Paired axial CT (left) and PSMA PET (right), [18F]PSMA-1007 tracer. Acquired on Siemens Biograph mCT Flow 20.
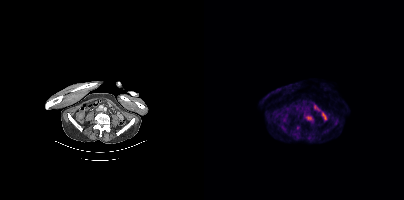
Coordinates are pixels of the whole 404×200 image, on the PET (right) panel. PSMA-avid tumor lesion bounding boxes:
| # | x0 | y0 | x1 | y1 |
|---|---|---|---|---|
| 1 | 305 | 115 | 312 | 120 |
Small PSMA-avid focus (2 to 4 PET voxels across) near (center x, center y): (284, 129).